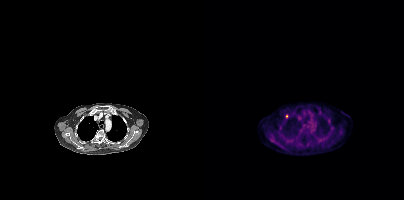
Coordinates are pixels of the whole 404×200 image, on the PET (right) panel. PSMA-avid tumor lesion bounding box (x1, y1, x2, y2): x1=319 y1=138 x2=324 y2=141. Small PSMA-avid foci (2 to 4 PET voxels across) near (center x, center y): (286, 116) | (328, 120).